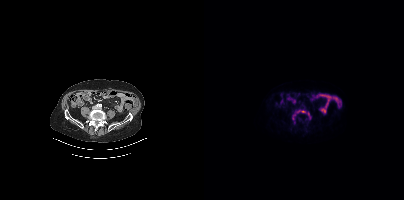
Two-panel axial: CT | PSMA PET, 18F tracer. Acquired on Siemens Biograph mCT Flow 20. PET matrix 200×200, 4.1 mm in-plane voxel size. Coordinates are pixels of the whole 404×200 image, on the PET (right) panel. (showing 2 of 3 foci) PSMA-avid tumor lesion bounding boxes (x1, y1, x2, y2): x1=292 y1=110 x2=305 y2=119 | x1=307 y1=112 x2=310 y2=118.